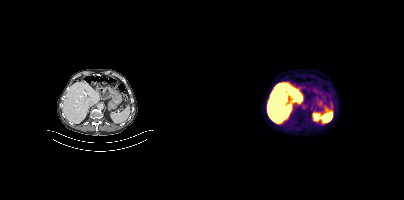
{"modality":"PSMA PET/CT","view":"axial","tracer":"[18F]PSMA-1007","image_size":[404,200],"boxes_on":"pet_panel","coord_format":"x0,y0,x1,y1","psma_avid_lesions":false}